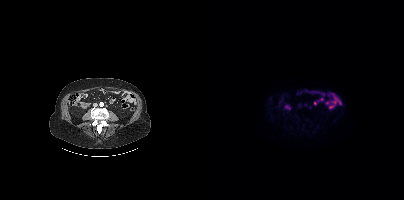
Left: CT. Right: PSMA PET, same axial level, 18F tracer. PET matrix 200×200, 4.1 mm in-plane voxel size. No PSMA-avid tumor lesions on this slice.